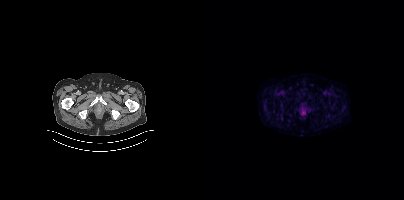
No tumor lesions annotated on this slice.